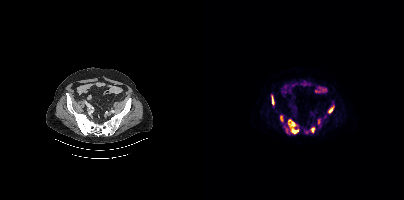
Left: CT. Right: PSMA PET, same axial level, [18F]PSMA-1007 tracer. Slice 121 of 454. PET matrix 200×200, 4.1 mm in-plane voxel size. Coordinates are pixels of the whole 404×200 image, on the PET (right) panel. (showing 6 of 9 foci) PSMA-avid tumor lesion bounding boxes (x0,y0,x1,y1): [288,119,299,134], [328,105,334,113], [271,95,274,105], [310,127,315,132], [280,116,282,121], [318,119,319,123].